Two-panel axial: CT | PSMA PET, [18F]PSMA-1007 tracer. Slice position z = -1189 mm.
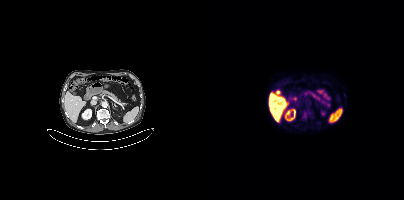
Coordinates are pixels of the whole 404×200 image, on the PET (right) panel. Small PSMA-avid focus (2 to 4 PET voxels across) near (center x, center y): (304, 114).